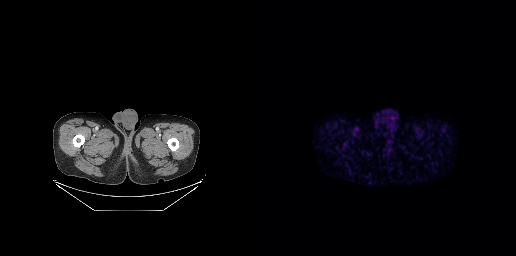
Technique: Paired axial CT (left) and PSMA PET (right), 68Ga-PSMA tracer. PET matrix 256×256, 2.7 mm in-plane voxel size.
Findings: No tumor lesions annotated on this slice.